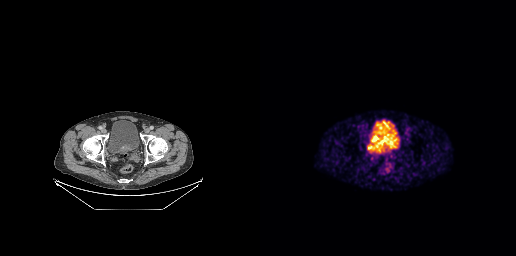
Coordinates are pixels of the whole 516×256 image, on the PET (right) panel. PSMA-avid tumor lesion bounding box (x0,y0,x1,y1): [370,138,393,153].